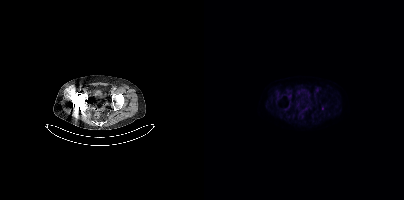
This slice has no annotated PSMA-avid lesion.